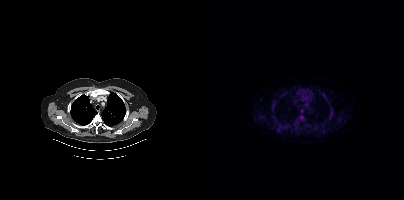
{"image_size":[404,200],"boxes_on":"pet_panel","coord_format":"x0,y0,x1,y1","partial":true,"lesion_bboxes":[[329,108,333,118],[298,115,304,120],[272,101,275,110],[322,93,326,99],[277,128,281,132],[301,88,305,91],[294,122,298,125]],"small_foci_centers":[[309,91],[319,127],[304,94],[319,90]],"modality":"PSMA PET/CT","view":"axial","tracer":"18F"}